Technique: Paired axial CT (left) and PSMA PET (right), 18F-PSMA tracer. PET matrix 200×200, 4.1 mm in-plane voxel size.
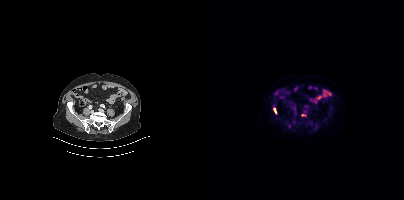
Findings: Coordinates are pixels of the whole 404×200 image, on the PET (right) panel. (showing 1 of 2 foci) PSMA-avid tumor lesion bounding box (x0,y0,x1,y1): [274,108,276,112].